Two-panel axial: CT | PSMA PET, [18F]PSMA-1007 tracer. PET matrix 200×200, 4.1 mm in-plane voxel size.
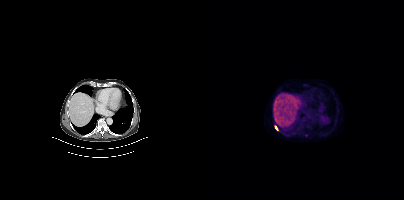
Coordinates are pixels of the whole 404×200 image, on the PET (right) panel. PSMA-avid tumor lesion bounding box (x1, y1, x2, y2): x1=275 y1=125 x2=278 y2=130.